modality: PSMA PET/CT | tracer: 18F-PSMA | view: axial
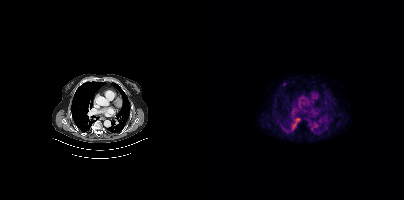
Coordinates are pixels of the whole 404×200 image, on the PET (right) panel. Small PSMA-avid focus (2 to 4 PET voxels across) near (center x, center y): (284, 84).